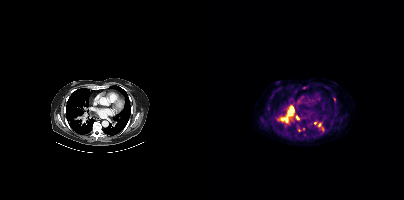
Coordinates are pixels of the whole 404×200 image, on the PET (right) panel. (showing 8 of 9 foci) PSMA-avid tumor lesion bounding boxes (x0,y0,x1,y1): [276,105,293,122]; [319,123,323,129]. Small PSMA-avid foci (2 to 4 PET voxels across) near (center x, center y): (297, 117); (304, 87); (334, 99); (304, 134); (314, 122); (298, 130).
modality: PSMA PET/CT | tracer: 18F-PSMA | view: axial